Facial anatomy redacted by setting a rectangular region of the head to black. Paired axial CT (left) and PSMA PET (right), 68Ga tracer. Slice 249 of 263. PET matrix 256×256, 2.7 mm in-plane voxel size.
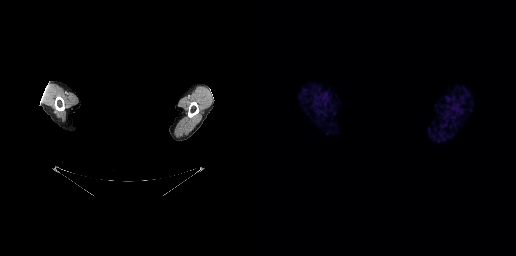
No tumor lesions annotated on this slice.